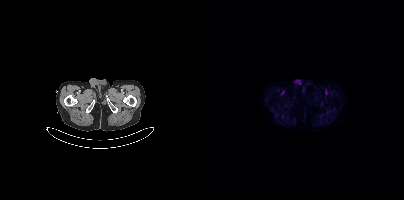
modality: PSMA PET/CT | tracer: [18F]PSMA-1007 | view: axial | PET matrix: 200×200
Negative for PSMA-avid disease on this slice.